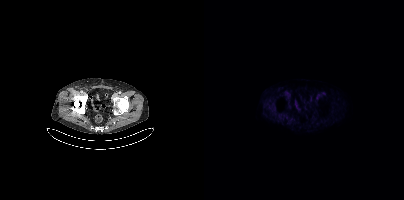
No tumor lesions annotated on this slice.
modality: PSMA PET/CT | tracer: [18F]PSMA-1007 | view: axial